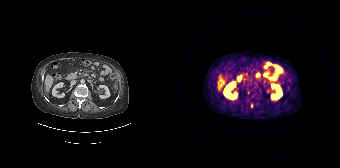
Coordinates are pixels of the whole 340×168 image, on the PET (right) panel. PSMA-avid tumor lesion bounding box (x1, y1, x2, y2): x1=251 y1=103 x2=253 y2=107.